Left: CT. Right: PSMA PET, same axial level, [18F]PSMA-1007 tracer. Acquired on Siemens Biograph mCT Flow 20.
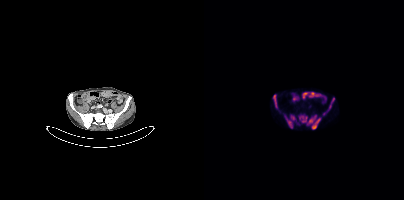
Coordinates are pixels of the whole 404×200 image, on the PET (right) panel. PSMA-avid tumor lesion bounding boxes (x1, y1, x2, y2): x1=285 y1=115 x2=295 y2=128; x1=312 y1=118 x2=320 y2=129; x1=299 y1=116 x2=307 y2=122; x1=273 y1=95 x2=276 y2=107; x1=309 y1=116 x2=315 y2=123; x1=328 y1=98 x2=334 y2=110. Small PSMA-avid focus (2 to 4 PET voxels across) near (center x, center y): (324, 113).